modality: PSMA PET/CT | tracer: [18F]PSMA-1007 | view: axial | PET matrix: 200×200
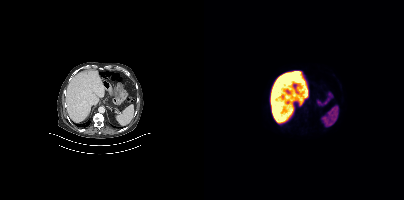
No tumor lesions annotated on this slice.